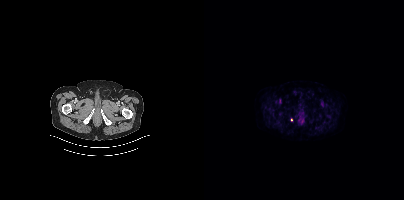
{"modality":"PSMA PET/CT","view":"axial","tracer":"18F","image_size":[404,200],"boxes_on":"pet_panel","coord_format":"x0,y0,x1,y1","lesion_bboxes":[],"small_foci_centers":[[291,119]]}